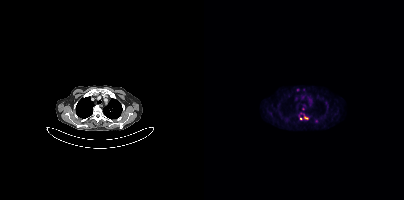
Coordinates are pixels of the whole 404×200 image, on the PET (right) panel. (showing 3 of 4 foci) PSMA-avid tumor lesion bounding box (x1, y1, x2, y2): x1=304 y1=114 x2=307 y2=119. Small PSMA-avid foci (2 to 4 PET voxels across) near (center x, center y): (301, 118); (316, 120).